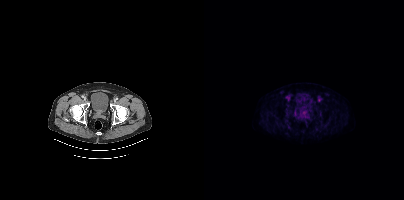
- Left: CT. Right: PSMA PET, same axial level, 18F-PSMA tracer
- PET matrix 200×200, 4.1 mm in-plane voxel size
Findings: This slice has no annotated PSMA-avid lesion.